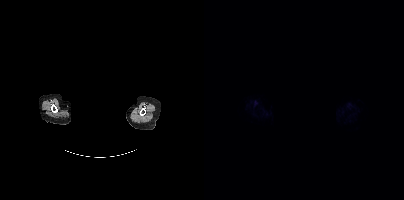
{"modality":"PSMA PET/CT","view":"axial","tracer":"18F","image_size":[404,200],"boxes_on":"pet_panel","coord_format":"x0,y0,x1,y1","psma_avid_lesions":false,"de-identification":"rectangular block over head set to black"}